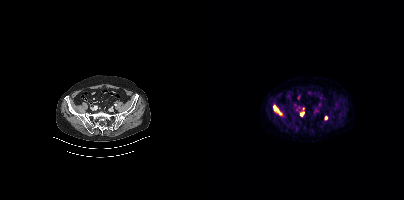
- Left: CT. Right: PSMA PET, same axial level, 18F-PSMA tracer
Findings: Coordinates are pixels of the whole 404×200 image, on the PET (right) panel. (showing 4 of 6 foci) Small PSMA-avid foci (2 to 4 PET voxels across) near (center x, center y): (301, 113) | (274, 107) | (326, 118) | (303, 108).